Left: CT. Right: PSMA PET, same axial level, 18F-PSMA tracer. PET matrix 200×200, 4.1 mm in-plane voxel size.
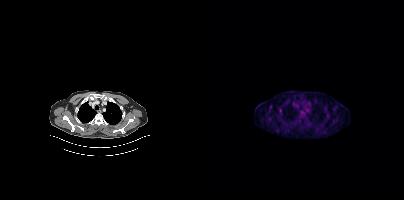
Only PSMA-avid lesion pieces thinner than 2 PET voxels on this slice (not listed).